Technique: Left: CT. Right: PSMA PET, same axial level, 18F tracer. acquired on Siemens Biograph mCT Flow 20. PET matrix 200×200, 4.1 mm in-plane voxel size.
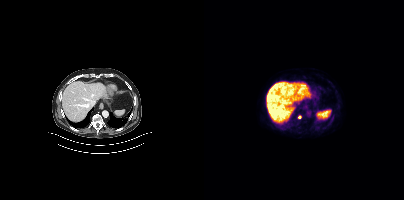
Findings: Coordinates are pixels of the whole 404×200 image, on the PET (right) panel. Small PSMA-avid focus (2 to 4 PET voxels across) near (center x, center y): (299, 117).